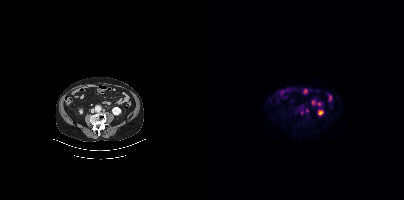
Technique: Paired axial CT (left) and PSMA PET (right), 18F-PSMA tracer. acquired on Siemens Biograph mCT Flow 20. slice 143 of 383.
Findings: Only PSMA-avid lesion pieces thinner than 2 PET voxels on this slice (not listed).